Two-panel axial: CT | PSMA PET, 18F tracer.
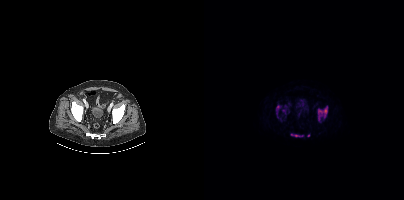
Coordinates are pixels of the whole 404×200 image, on the PET (right) panel. PSMA-avid tumor lesion bounding boxes:
| # | x0 | y0 | x1 | y1 |
|---|---|---|---|---|
| 1 | 318 | 106 | 327 | 121 |
| 2 | 290 | 133 | 303 | 137 |
| 3 | 276 | 105 | 280 | 114 |
| 4 | 282 | 109 | 285 | 113 |
Small PSMA-avid foci (2 to 4 PET voxels across) near (center x, center y): (308, 135); (285, 105); (277, 116).